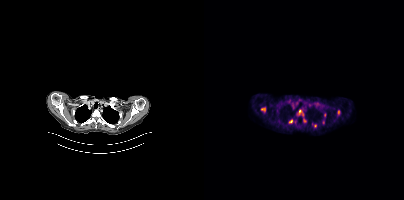
modality: PSMA PET/CT | tracer: 18F-PSMA | view: axial
Coordinates are pixels of the whole 404×200 image, on the PET (right) panel. (showing 7 of 9 foci) PSMA-avid tumor lesion bounding boxes (x0, y0)-(x1, y1): (261, 107)-(265, 112) | (337, 110)-(340, 114) | (299, 110)-(301, 114). Small PSMA-avid foci (2 to 4 PET voxels across) near (center x, center y): (290, 121) | (317, 104) | (324, 114) | (323, 122).